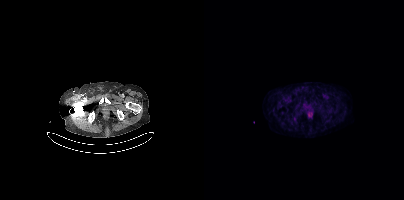
Left: CT. Right: PSMA PET, same axial level, 18F tracer. No tumor lesions annotated on this slice.